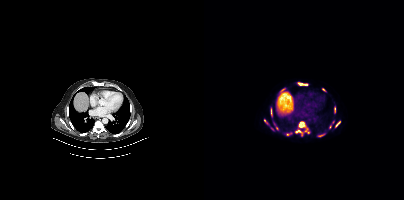
- Left: CT. Right: PSMA PET, same axial level, 18F-PSMA tracer
Findings: Coordinates are pixels of the whole 404×200 image, on the PET (right) panel. (showing 5 of 15 foci) PSMA-avid tumor lesion bounding boxes (x0, y0)-(x1, y1): (299, 122)-(305, 127) | (335, 121)-(340, 127) | (299, 83)-(307, 85) | (296, 130)-(301, 132). Small PSMA-avid focus (2 to 4 PET voxels across) near (center x, center y): (320, 135).